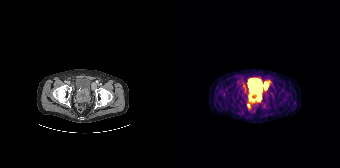
Findings: Coordinates are pixels of the whole 340×168 image, on the PET (right) panel. (showing 3 of 4 foci) PSMA-avid tumor lesion bounding boxes (x0,y0,x1,y1): [249,91,261,101]; [264,82,268,88]; [247,103,250,107].
- Two-panel axial: CT | PSMA PET, 68Ga-PSMA tracer
- acquired on Siemens Biograph 64-4R TruePoint
- slice position z = -750 mm
- PET matrix 168×168, 4.1 mm in-plane voxel size